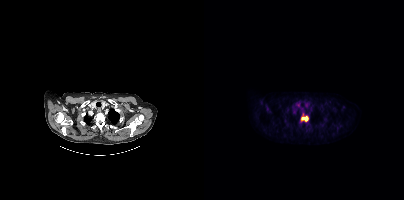
- Two-panel axial: CT | PSMA PET, 18F-PSMA tracer
- acquired on Siemens Biograph mCT Flow 20
- PET matrix 200×200, 4.1 mm in-plane voxel size
Findings: Coordinates are pixels of the whole 404×200 image, on the PET (right) panel. PSMA-avid tumor lesion bounding box (x0,y0,x1,y1): [301,114,308,121].